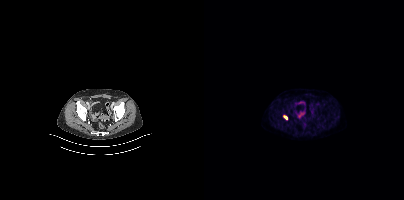
{"modality":"PSMA PET/CT","view":"axial","tracer":"18F-PSMA","image_size":[404,200],"boxes_on":"pet_panel","coord_format":"x0,y0,x1,y1","lesion_bboxes":[[283,115,287,119]]}